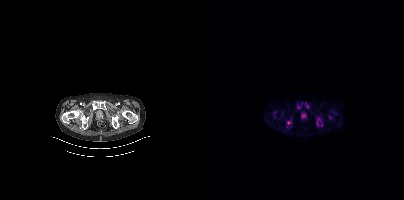
Coordinates are pixels of the whole 404×200 image, on the PET (right) panel. (showing 6 of 9 foci) PSMA-avid tumor lesion bounding boxes (x0, y0)-(x1, y1): (316, 118)-(322, 126) / (301, 113)-(306, 118) / (287, 120)-(291, 124) / (305, 102)-(308, 108) / (297, 105)-(301, 109) / (329, 115)-(332, 119).